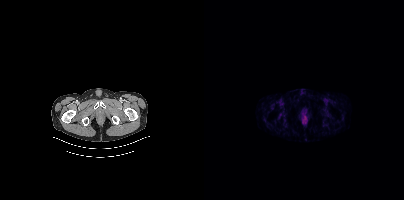
No tumor lesions annotated on this slice.